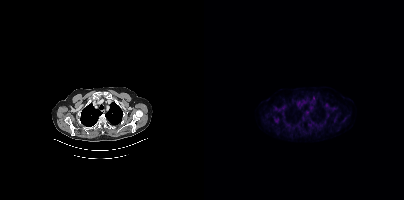
Left: CT. Right: PSMA PET, same axial level, 18F tracer. Slice 328 of 401. Negative for PSMA-avid disease on this slice.